Paired axial CT (left) and PSMA PET (right), 18F tracer. Acquired on Siemens Biograph mCT Flow 20. PET matrix 200×200, 4.1 mm in-plane voxel size.
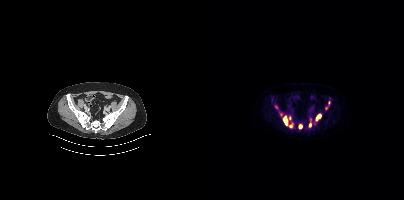
Coordinates are pixels of the whole 404×200 image, on the PET (right) panel. PSMA-avid tumor lesion bounding boxes (partial; 2 more foci not listed):
| # | x0 | y0 | x1 | y1 |
|---|---|---|---|---|
| 1 | 283 | 116 | 287 | 125 |
| 2 | 316 | 114 | 321 | 120 |
| 3 | 298 | 124 | 302 | 128 |
| 4 | 289 | 123 | 292 | 127 |
| 5 | 309 | 123 | 311 | 127 |
Small PSMA-avid focus (2 to 4 PET voxels across) near (center x, center y): (289, 117).